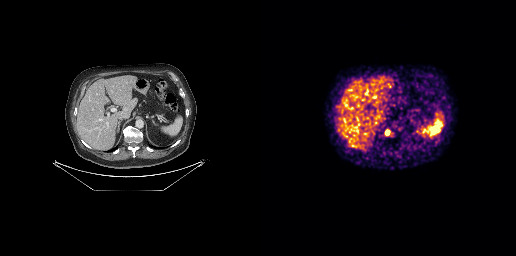
Findings: Coordinates are pixels of the whole 516×256 image, on the PET (right) panel. Small PSMA-avid focus (2 to 4 PET voxels across) near (center x, center y): (387, 132).
Technique: Left: CT. Right: PSMA PET, same axial level, [68Ga]Ga-PSMA-11 tracer. acquired on GE Discovery 690. slice 148 of 263.